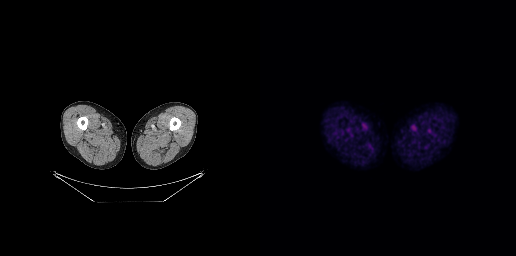
No PSMA-avid tumor lesions on this slice.